Paired axial CT (left) and PSMA PET (right), 68Ga tracer. Acquired on Siemens Biograph mCT Flow 20. Slice 145 of 409.
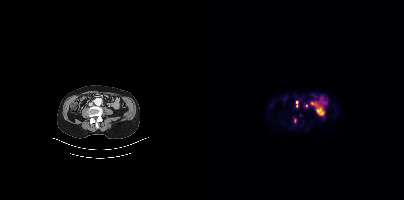
Coordinates are pixels of the whole 404×200 image, on the PET (right) panel. PSMA-avid tumor lesion bounding box (x1, y1, x2, y2): x1=296 y1=101 x2=298 y2=106. Small PSMA-avid foci (2 to 4 PET voxels across) near (center x, center y): (306, 105); (294, 120).